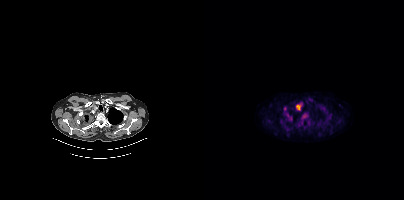
Coordinates are pixels of the whole 404×200 image, on the PET (right) panel. (showing 3 of 4 foci) PSMA-avid tumor lesion bounding boxes (x0, y0)-(x1, y1): (284, 108)-(292, 121) / (301, 113)-(308, 120) / (296, 105)-(300, 109).